- Two-panel axial: CT | PSMA PET, [18F]PSMA-1007 tracer
- slice position z = -345 mm
- PET matrix 200×200, 4.1 mm in-plane voxel size
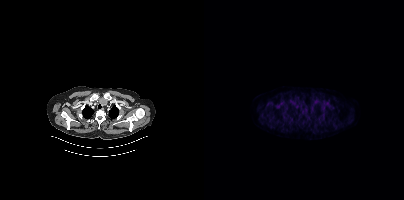
Findings: No tumor lesions annotated on this slice.